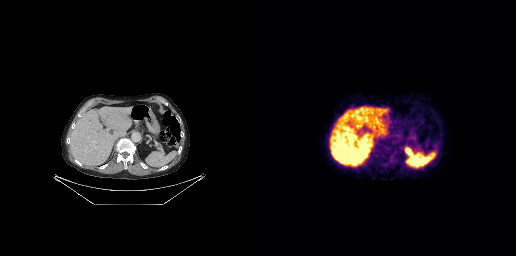
This slice has no annotated PSMA-avid lesion. Two-panel axial: CT | PSMA PET, 18F-PSMA tracer.